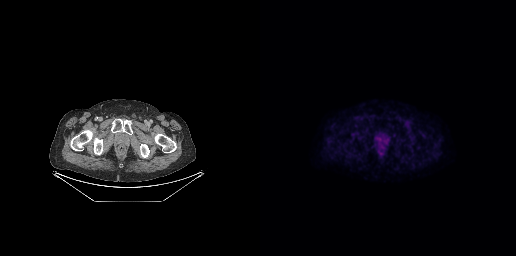
Findings: This slice has no annotated PSMA-avid lesion.
Technique: Paired axial CT (left) and PSMA PET (right), 18F-PSMA tracer. slice 62 of 263.